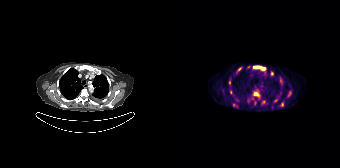
Coordinates are pixels of the whole 340×168 image, on the PET (right) panel. (showing 13 of 14 foci) PSMA-avid tumor lesion bounding boxes (x0,y0,x1,y1): [253,65,266,70]; [253,92,259,96]; [288,91,291,96]. Small PSMA-avid foci (2 to 4 PET voxels across) near (center x, center y): (275, 100); (281, 104); (280, 79); (229, 82); (233, 105); (230, 92); (239, 69); (254, 104); (272, 73); (248, 66).